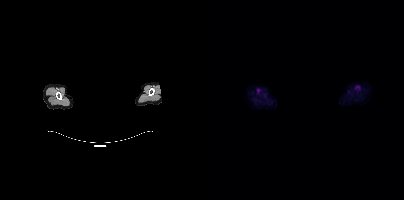
Face de-identified by blanking a block of the head. Paired axial CT (left) and PSMA PET (right), 18F-PSMA tracer. Negative for PSMA-avid disease on this slice.